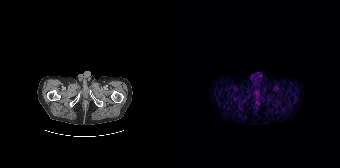
Left: CT. Right: PSMA PET, same axial level, [68Ga]Ga-PSMA-11 tracer. Slice 46 of 195. This slice has no annotated PSMA-avid lesion.